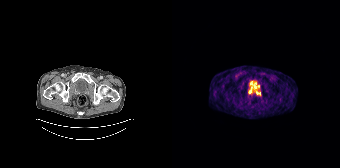
Coordinates are pixels of the whole 340×168 image, on the PET (right) panel. PSMA-avid tumor lesion bounding box (x0, y0)-(x1, y1): (256, 91)-(260, 95). Small PSMA-avid foci (2 to 4 PET voxels across) near (center x, center y): (258, 86) / (250, 92).